Left: CT. Right: PSMA PET, same axial level, [18F]PSMA-1007 tracer. Acquired on Siemens Biograph mCT Flow 20. Slice 158 of 407.
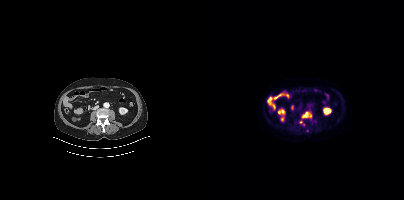
Coordinates are pixels of the whole 404×200 image, on the PET (right) panel. PSMA-avid tumor lesion bounding boxes (partial; 2 more foci not listed):
| # | x0 | y0 | x1 | y1 |
|---|---|---|---|---|
| 1 | 302 | 112 | 308 | 117 |
| 2 | 300 | 121 | 305 | 126 |
Small PSMA-avid foci (2 to 4 PET voxels across) near (center x, center y): (310, 115); (314, 120).